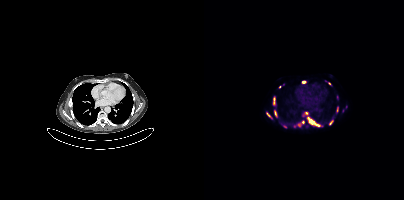
{"image_size":[404,200],"boxes_on":"pet_panel","coord_format":"x0,y0,x1,y1","partial":true,"lesion_bboxes":[[307,117,319,126],[293,121,303,127],[329,120,332,125],[336,107,338,112],[273,97,274,104],[275,111,276,116],[267,113,270,117]],"small_foci_centers":[[303,81],[285,126],[279,86],[306,113],[329,83]],"modality":"PSMA PET/CT","view":"axial","tracer":"18F"}